Two-panel axial: CT | PSMA PET, 18F tracer. Slice position z = -146 mm.
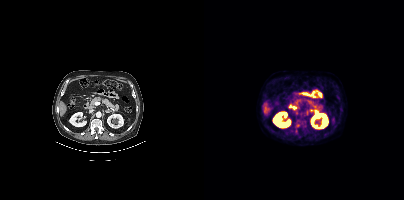
Coordinates are pixels of the whole 404×200 image, on the PET (right) panel. Small PSMA-avid foci (2 to 4 PET voxels across) near (center x, center y): (297, 125) | (296, 113) | (295, 131).